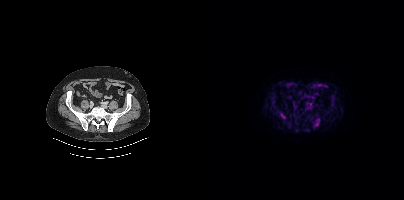
Coordinates are pixels of the whole 404×200 image, on the PET (right) panel. (showing 6 of 7 foci) PSMA-avid tumor lesion bounding boxes (x0,y0,x1,y1): [313,119,320,127] [280,112,286,119] [331,96,335,100] [314,113,318,117] [323,110,327,114] [331,103,333,107].